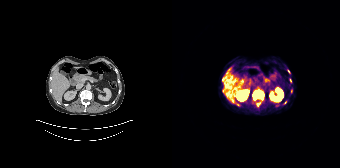
Coordinates are pixels of the whole 340×168 image, on the PET (right) panel. PSMA-avid tumor lesion bounding boxes (x1, y1, x2, y2): x1=252 y1=89 x2=264 y2=100 / x1=236 y1=103 x2=240 y2=106 / x1=222 y1=77 x2=224 y2=81. Small PSMA-avid foci (2 to 4 PET voxels across) near (center x, center y): (258, 104) / (290, 80) / (222, 90) / (285, 102) / (288, 71) / (291, 90). Left: CT. Right: PSMA PET, same axial level, [68Ga]Ga-PSMA-11 tracer. Acquired on Siemens Biograph 64-4R TruePoint. PET matrix 168×168, 4.1 mm in-plane voxel size.